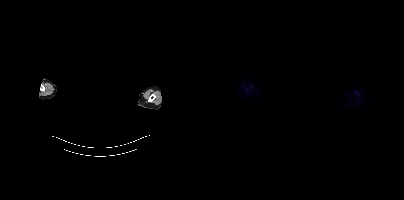
Technique: Paired axial CT (left) and PSMA PET (right), 18F-PSMA tracer. acquired on Siemens Biograph mCT Flow 20. PET matrix 200×200, 4.1 mm in-plane voxel size.
Note: De-identified by setting a box covering the face to black before release.
Findings: This slice has no annotated PSMA-avid lesion.